Technique: Left: CT. Right: PSMA PET, same axial level, 68Ga tracer. acquired on GE Discovery 690. slice 181 of 263.
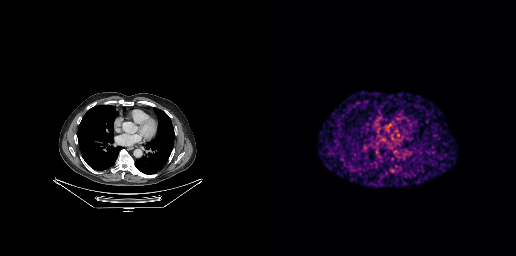
Findings: Coordinates are pixels of the whole 516×256 image, on the PET (right) panel. PSMA-avid tumor lesion bounding box (x1, y1, x2, y2): x1=390 y1=169 x2=394 y2=172.